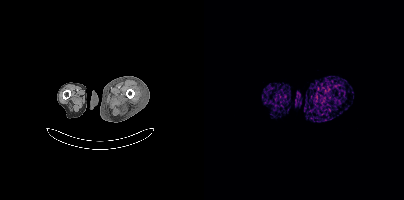
This slice has no annotated PSMA-avid lesion.